- Paired axial CT (left) and PSMA PET (right), [18F]PSMA-1007 tracer
- acquired on Siemens Biograph 64-4R TruePoint
- slice 5 of 195
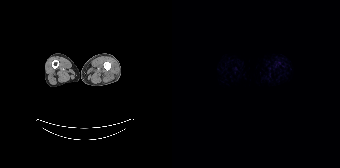
Findings: Negative for PSMA-avid disease on this slice.